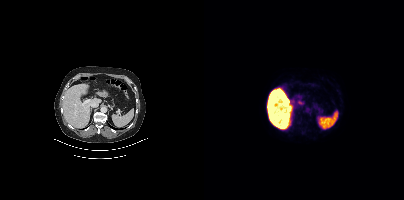
{"modality":"PSMA PET/CT","view":"axial","tracer":"18F-PSMA","image_size":[404,200],"boxes_on":"pet_panel","coord_format":"x0,y0,x1,y1","psma_avid_lesions":false}